Technique: Left: CT. Right: PSMA PET, same axial level, 18F-PSMA tracer. slice 215 of 403. PET matrix 200×200, 4.1 mm in-plane voxel size.
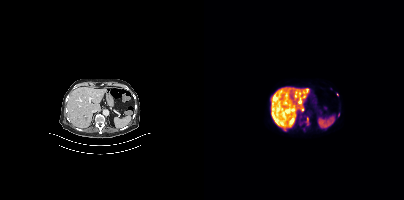
Findings: Coordinates are pixels of the whole 404×200 image, on the PET (right) panel. PSMA-avid tumor lesion bounding boxes (x0, y0)-(x1, y1): (276, 107)-(290, 114) | (272, 113)-(276, 119) | (305, 88)-(309, 91). Small PSMA-avid foci (2 to 4 PET voxels across) near (center x, center y): (284, 129) | (338, 114) | (337, 94).